- Paired axial CT (left) and PSMA PET (right), 68Ga-PSMA tracer
- acquired on GE Discovery 690
- PET matrix 256×256, 2.7 mm in-plane voxel size
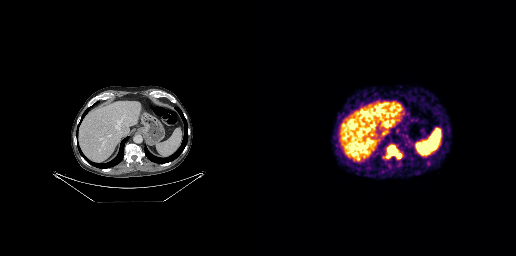
Findings: Coordinates are pixels of the whole 516×256 image, on the PET (right) panel. PSMA-avid tumor lesion bounding box (x0, y0)-(x1, y1): (383, 146)-(395, 158). Small PSMA-avid focus (2 to 4 PET voxels across) near (center x, center y): (398, 155).